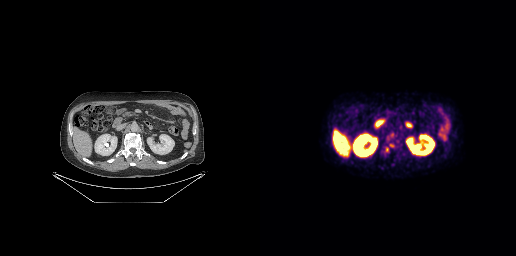
Left: CT. Right: PSMA PET, same axial level, 18F-PSMA tracer. Coordinates are pixels of the whole 516×256 image, on the PET (right) panel. (showing 2 of 3 foci) PSMA-avid tumor lesion bounding boxes (x0,y0,x1,y1): [385,147,388,152] [389,144,394,147].